Technique: Two-panel axial: CT | PSMA PET, [18F]PSMA-1007 tracer. acquired on Siemens Biograph mCT Flow 20.
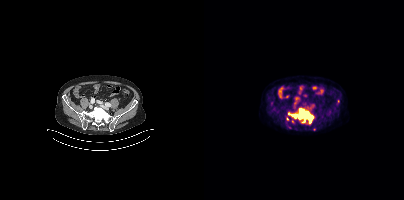
Findings: Coordinates are pixels of the whole 404×200 image, on the PET (right) panel. (showing 4 of 6 foci) PSMA-avid tumor lesion bounding box (x0,y0,x1,y1): [288,108,314,124]. Small PSMA-avid foci (2 to 4 PET voxels across) near (center x, center y): (338, 101); (287, 119); (314, 129).